- Left: CT. Right: PSMA PET, same axial level, 18F-PSMA tracer
- slice position z = -1626 mm
- PET matrix 200×200, 4.1 mm in-plane voxel size
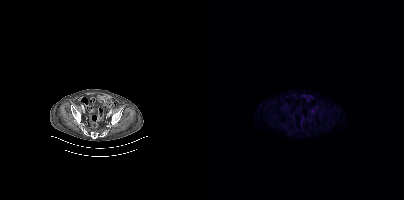
Findings: No tumor lesions annotated on this slice.